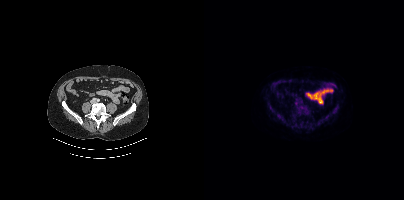
Technique: Paired axial CT (left) and PSMA PET (right), [18F]PSMA-1007 tracer. PET matrix 200×200, 4.1 mm in-plane voxel size.
Findings: Coordinates are pixels of the whole 404×200 image, on the PET (right) panel. PSMA-avid tumor lesion bounding boxes (x1, y1, x2, y2): x1=295 y1=101 x2=306 y2=115 | x1=267 y1=99 x2=275 y2=112 | x1=321 y1=115 x2=328 y2=121 | x1=332 y1=108 x2=336 y2=112 | x1=293 y1=117 x2=296 y2=121. Small PSMA-avid focus (2 to 4 PET voxels across) near (center x, center y): (282, 118).